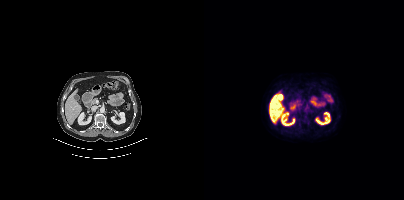
modality: PSMA PET/CT | tracer: [18F]PSMA-1007 | view: axial
No PSMA-avid tumor lesions on this slice.